- Left: CT. Right: PSMA PET, same axial level, [18F]PSMA-1007 tracer
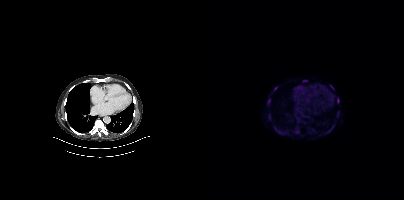
Findings: Coordinates are pixels of the whole 404×200 image, on the PET (right) panel. (showing 9 of 10 foci) PSMA-avid tumor lesion bounding boxes (x1, y1, x2, y2): x1=267 y1=99 x2=270 y2=105 / x1=274 y1=126 x2=278 y2=131 / x1=337 y1=98 x2=339 y2=102 / x1=303 y1=80 x2=307 y2=81 / x1=330 y1=85 x2=334 y2=89 / x1=337 y1=112 x2=338 y2=116. Small PSMA-avid foci (2 to 4 PET voxels across) near (center x, center y): (269, 116) / (276, 87) / (329, 130).